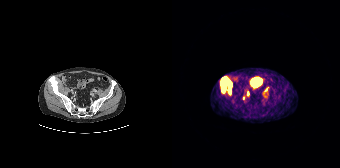
Coordinates are pixels of the whole 340×168 image, on the PET (right) panel. PSMA-avid tumor lesion bounding box (x0, y0)-(x1, y1): (220, 76)-(232, 94). Small PSMA-avid foci (2 to 4 PET voxels across) near (center x, center y): (266, 89); (247, 93).
modality: PSMA PET/CT | tracer: [68Ga]Ga-PSMA-11 | view: axial